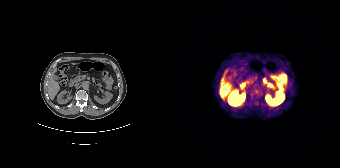
No PSMA-avid tumor lesions on this slice.